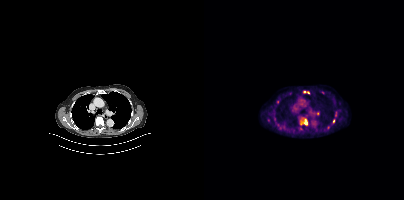
Coordinates are pixels of the whole 404×200 image, on the PET (right) panel. (showing 4 of 6 foci) PSMA-avid tumor lesion bounding box (x1, y1, x2, y2): x1=301 y1=119 x2=307 y2=125. Small PSMA-avid foci (2 to 4 PET voxels across) near (center x, center y): (333, 121); (304, 91); (308, 92).